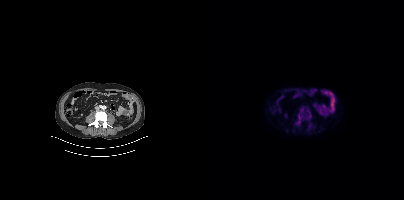
Coordinates are pixels of the whole 404×200 image, on the PET (right) panel. (showing 3 of 4 foci) PSMA-avid tumor lesion bounding boxes (x0, y0)-(x1, y1): (297, 114)-(301, 123); (307, 110)-(311, 117). Small PSMA-avid focus (2 to 4 PET voxels across) near (center x, center y): (301, 109). Two-panel axial: CT | PSMA PET, [18F]PSMA-1007 tracer.